Two-panel axial: CT | PSMA PET, 18F-PSMA tracer. Acquired on Siemens Biograph mCT Flow 20. Slice position z = -684 mm.
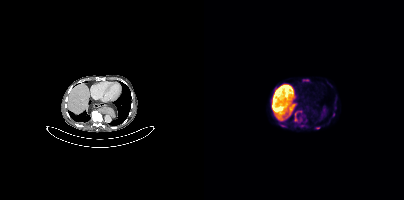
Coordinates are pixels of the whole 404×200 image, on the PET (right) panel. (showing 2 of 3 foci) PSMA-avid tumor lesion bounding box (x0,y0,x1,y1): [294,111,301,121]. Small PSMA-avid focus (2 to 4 PET voxels across) near (center x, center y): (300, 119).